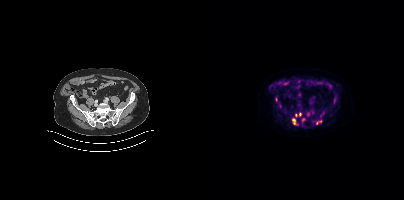
Coordinates are pixels of the whole 404×200 image, on the PET (right) panel. (showing 6 of 7 foci) PSMA-avid tumor lesion bounding boxes (x0, y0)-(x1, y1): (292, 118)-(296, 124); (316, 120)-(321, 124). Small PSMA-avid foci (2 to 4 PET voxels across) near (center x, center y): (300, 114); (296, 115); (303, 119); (334, 98).
modality: PSMA PET/CT | tracer: 18F-PSMA | view: axial